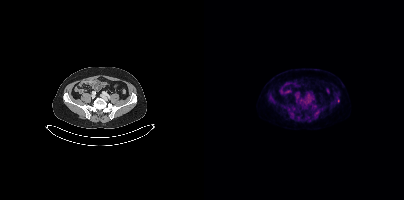
Findings: Only PSMA-avid lesion pieces thinner than 2 PET voxels on this slice (not listed).
Technique: Paired axial CT (left) and PSMA PET (right), 18F-PSMA tracer. slice 132 of 421.